modality: PSMA PET/CT | tracer: 18F | view: axial
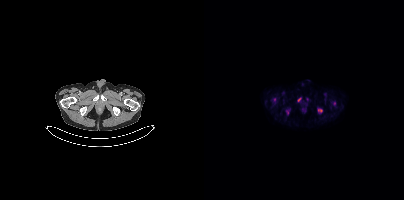
Coordinates are pixels of the whole 404×200 image, on the PET (right) panel. (showing 2 of 5 foci) PSMA-avid tumor lesion bounding box (x0,y0,x1,y1): [318,109,322,111]. Small PSMA-avid focus (2 to 4 PET voxels across) near (center x, center y): (299, 99).